Left: CT. Right: PSMA PET, same axial level, 18F tracer. Slice position z = -1326 mm. PET matrix 200×200, 4.1 mm in-plane voxel size.
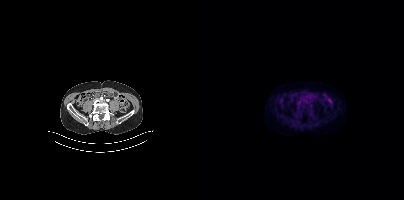
No PSMA-avid tumor lesions on this slice.